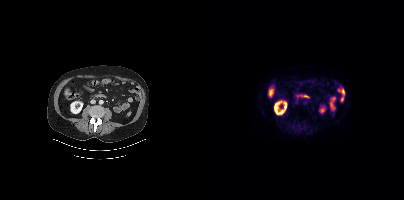
{"modality":"PSMA PET/CT","view":"axial","tracer":"[18F]PSMA-1007","image_size":[404,200],"boxes_on":"pet_panel","coord_format":"x0,y0,x1,y1","psma_avid_lesions":false}